Technique: Paired axial CT (left) and PSMA PET (right), [68Ga]Ga-PSMA-11 tracer. slice position z = -711 mm. PET matrix 200×200, 4.1 mm in-plane voxel size.
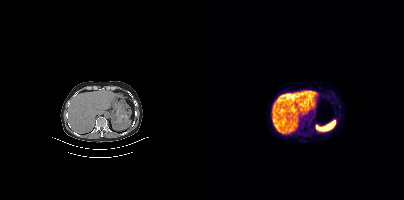
Findings: This slice has no annotated PSMA-avid lesion.